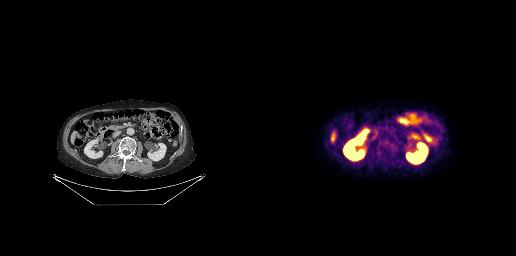
No PSMA-avid tumor lesions on this slice.